modality: PSMA PET/CT | tracer: 18F | view: axial
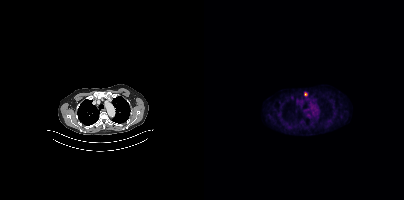
Coordinates are pixels of the whole 404×200 image, on the PET (right) panel. Small PSMA-avid focus (2 to 4 PET voxels across) near (center x, center y): (305, 93).